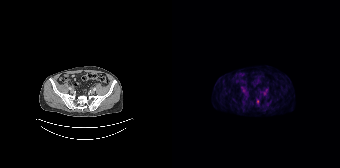
{"modality":"PSMA PET/CT","view":"axial","tracer":"18F-PSMA","image_size":[340,168],"boxes_on":"pet_panel","coord_format":"x0,y0,x1,y1","lesion_bboxes":[[257,99,258,103]]}